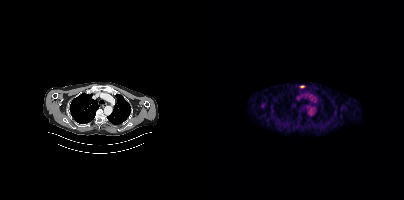
Technique: Paired axial CT (left) and PSMA PET (right), 18F-PSMA tracer. PET matrix 200×200, 4.1 mm in-plane voxel size.
Findings: Coordinates are pixels of the whole 404×200 image, on the PET (right) panel. Small PSMA-avid focus (2 to 4 PET voxels across) near (center x, center y): (302, 86).